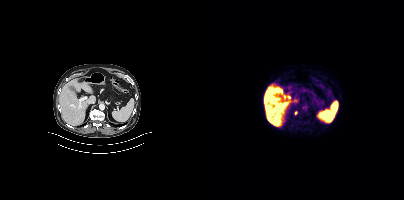
modality: PSMA PET/CT | tracer: 18F | view: axial
Coordinates are pixels of the whole 404×200 image, on the PET (right) panel. Small PSMA-avid focus (2 to 4 PET voxels across) near (center x, center y): (296, 112).